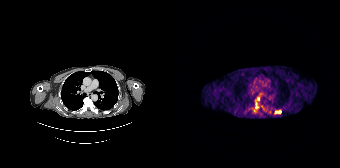
{"modality":"PSMA PET/CT","view":"axial","tracer":"68Ga","image_size":[340,168],"boxes_on":"pet_panel","coord_format":"x0,y0,x1,y1","partial":true,"lesion_bboxes":[[275,110,281,113]]}